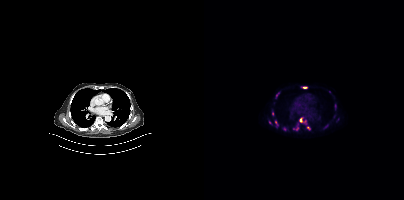
Coordinates are pixels of the whole 404×200 image, on the PET (right) panel. (showing 2 of 4 foci) Small PSMA-avid foci (2 to 4 PET voxels across) near (center x, center y): (300, 119) | (305, 87). Left: CT. Right: PSMA PET, same axial level, 18F-PSMA tracer. Slice position z = -466 mm.